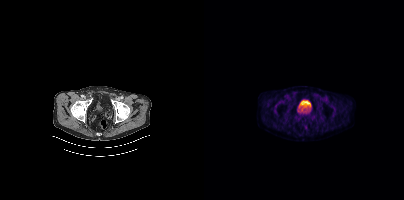
{"modality":"PSMA PET/CT","view":"axial","tracer":"18F","image_size":[404,200],"boxes_on":"pet_panel","coord_format":"x0,y0,x1,y1","psma_avid_lesions":false}